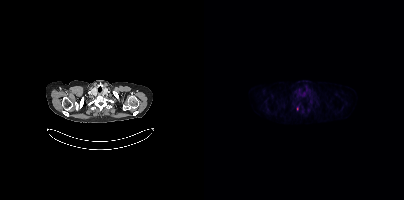
Findings: Coordinates are pixels of the whole 404×200 image, on the PET (right) panel. Small PSMA-avid focus (2 to 4 PET voxels across) near (center x, center y): (297, 108).
- Two-panel axial: CT | PSMA PET, 18F-PSMA tracer
- slice 333 of 395
- PET matrix 200×200, 4.1 mm in-plane voxel size